Technique: Left: CT. Right: PSMA PET, same axial level, 68Ga tracer.
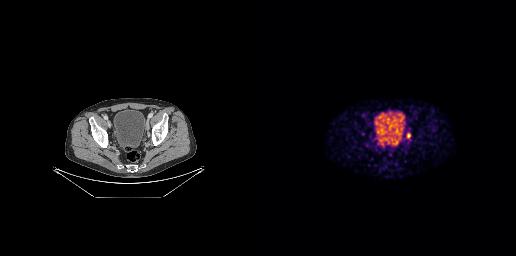
Findings: Coordinates are pixels of the whole 516×256 image, on the PET (right) panel. PSMA-avid tumor lesion bounding box (x0, y0)-(x1, y1): (406, 132)-(411, 139).